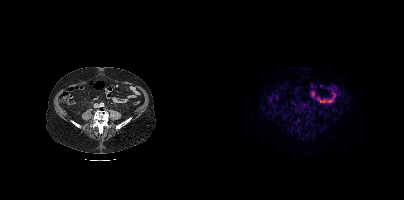
Technique: Paired axial CT (left) and PSMA PET (right), [68Ga]Ga-PSMA-11 tracer. acquired on Siemens Biograph mCT Flow 20. slice position z = 459 mm.
Findings: No PSMA-avid tumor lesions on this slice.